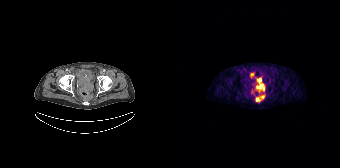
Two-panel axial: CT | PSMA PET, 68Ga-PSMA tracer. Slice 50 of 195. PET matrix 168×168, 4.1 mm in-plane voxel size. Coordinates are pixels of the whole 340×168 image, on the PET (right) panel. PSMA-avid tumor lesion bounding boxes (x0, y0)-(x1, y1): (256, 78)-(264, 91) / (256, 95)-(264, 101) / (250, 73)-(254, 77).